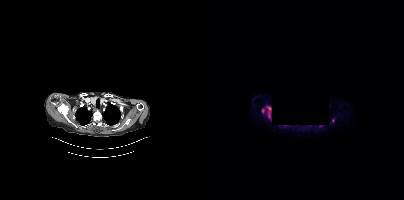
{"modality":"PSMA PET/CT","view":"axial","tracer":"18F","image_size":[404,200],"boxes_on":"pet_panel","coord_format":"x0,y0,x1,y1","lesion_bboxes":[[262,106,271,117]],"small_foci_centers":[[320,126],[333,120]],"deidentification":"black rectangle is a privacy mask"}